Paired axial CT (left) and PSMA PET (right), 18F tracer. PET matrix 200×200, 4.1 mm in-plane voxel size.
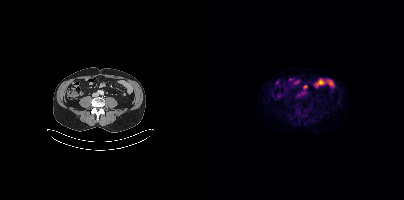
No PSMA-avid tumor lesions on this slice.